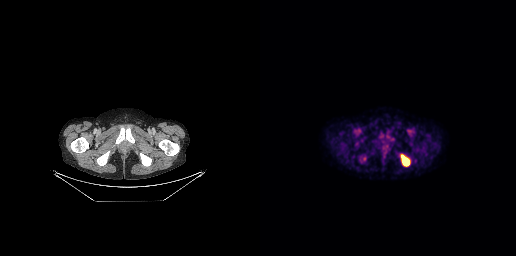
modality: PSMA PET/CT | tracer: [18F]PSMA-1007 | view: axial | PET matrix: 256×256
Coordinates are pixels of the whole 516×256 image, on the PET (right) panel. PSMA-avid tumor lesion bounding box (x0, y0)-(x1, y1): (401, 155)-(409, 166).